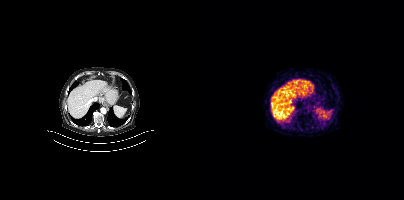
{"image_size":[404,200],"boxes_on":"pet_panel","coord_format":"x0,y0,x1,y1","psma_avid_lesions":false,"modality":"PSMA PET/CT","view":"axial","tracer":"[68Ga]Ga-PSMA-11"}